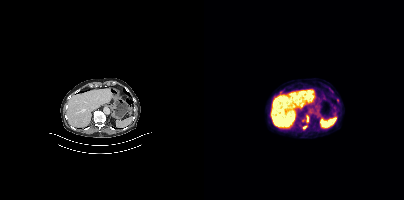
Two-panel axial: CT | PSMA PET, 18F-PSMA tracer.
Coordinates are pixels of the whole 404×200 image, on the PET (right) panel. PSMA-avid tumor lesion bounding boxes:
| # | x0 | y0 | x1 | y1 |
|---|---|---|---|---|
| 1 | 307 | 116 | 308 | 121 |
Small PSMA-avid focus (2 to 4 PET voxels across) near (center x, center y): (304, 127).